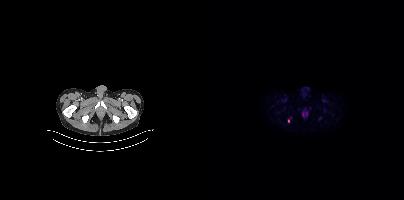
Paired axial CT (left) and PSMA PET (right), 18F tracer. Acquired on Siemens Biograph mCT Flow 20. Slice 39 of 377. Coordinates are pixels of the whole 404×200 image, on the PET (right) panel. Small PSMA-avid focus (2 to 4 PET voxels across) near (center x, center y): (288, 121).